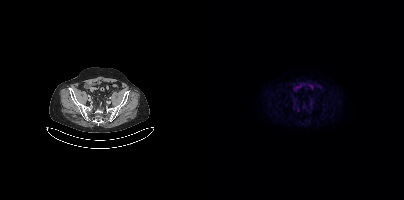
This slice has no annotated PSMA-avid lesion.